modality: PSMA PET/CT | tracer: 68Ga-PSMA | view: axial | PET matrix: 256×256
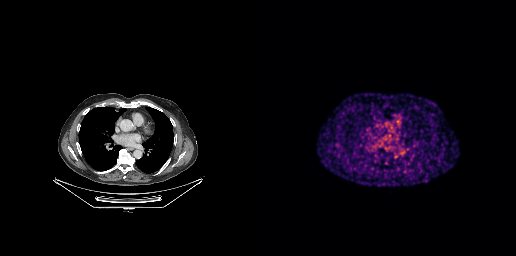
This slice has no annotated PSMA-avid lesion.